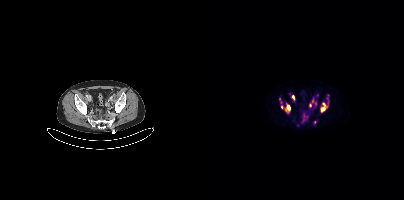
Coordinates are pixels of the whole 404×200 image, on the PET (right) panel. (showing 10 of 11 foci) PSMA-avid tumor lesion bounding boxes (x0,y0,x1,y1): [285,105,290,112], [321,103,325,111], [291,95,295,101], [279,99,283,108], [312,101,316,105], [303,117,304,121]. Small PSMA-avid foci (2 to 4 PET voxels across) near (center x, center y): (310, 105), (327, 99), (314, 122), (306, 116).
modality: PSMA PET/CT | tracer: 18F | view: axial